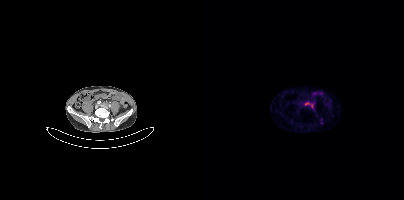
- Paired axial CT (left) and PSMA PET (right), [68Ga]Ga-PSMA-11 tracer
Findings: Coordinates are pixels of the whole 404×200 image, on the PET (right) panel. PSMA-avid tumor lesion bounding box (x1, y1, x2, y2): x1=305 y1=102 x2=312 y2=107.